- Two-panel axial: CT | PSMA PET, [18F]PSMA-1007 tracer
- slice 76 of 413
- PET matrix 200×200, 4.1 mm in-plane voxel size
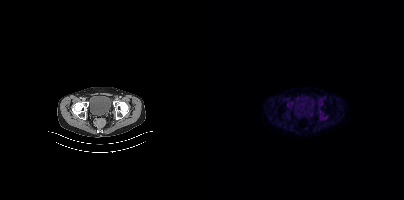
Findings: This slice has no annotated PSMA-avid lesion.